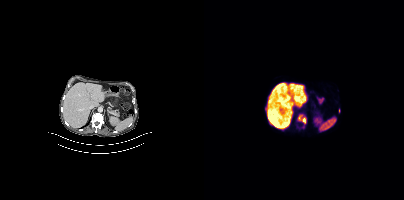
Paired axial CT (left) and PSMA PET (right), 18F tracer. Acquired on Siemens Biograph mCT Flow 20. Slice 210 of 387.
Coordinates are pixels of the whole 404×200 image, on the PET (right) panel. PSMA-avid tumor lesion bounding boxes (partial; 1 more focus not listed):
| # | x0 | y0 | x1 | y1 |
|---|---|---|---|---|
| 1 | 298 | 115 | 305 | 123 |